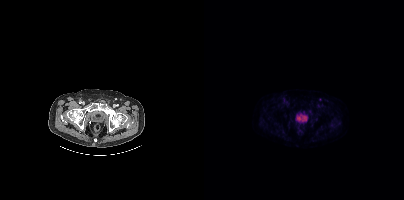
Coordinates are pixels of the whole 404×200 image, on the PET (right) panel. Small PSMA-avid focus (2 to 4 PET voxels across) near (center x, center y): (320, 99).